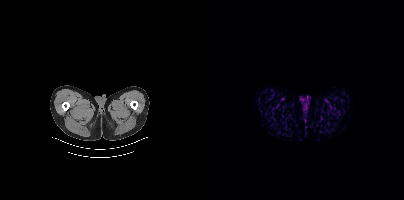
{"modality":"PSMA PET/CT","view":"axial","tracer":"68Ga-PSMA","image_size":[404,200],"boxes_on":"pet_panel","coord_format":"x0,y0,x1,y1","psma_avid_lesions":false}